modality: PSMA PET/CT | tracer: [18F]PSMA-1007 | view: axial | PET matrix: 200×200
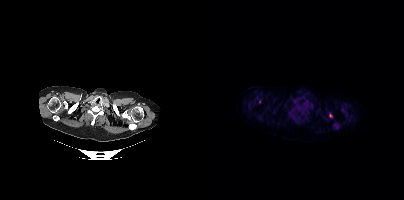
Coordinates are pixels of the whole 404×200 image, on the PET (right) panel. Small PSMA-avid foci (2 to 4 PET voxels across) near (center x, center y): (330, 115) | (259, 101).